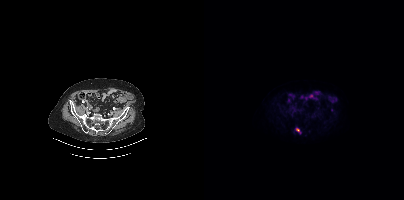
Coordinates are pixels of the whole 404×200 image, on the PET (right) panel. PSMA-avid tumor lesion bounding box (x0,y0,x1,y1): [296,128,300,133]. Two-panel axial: CT | PSMA PET, 18F tracer. Slice position z = -862 mm.